modality: PSMA PET/CT | tracer: [18F]PSMA-1007 | view: axial | PET matrix: 200×200
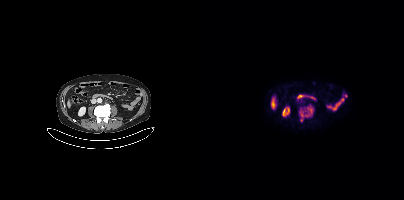
Coordinates are pixels of the whole 404×200 image, on the PET (right) panel. PSMA-avid tumor lesion bounding box (x0, y0)-(x1, y1): (299, 105)-(313, 121).